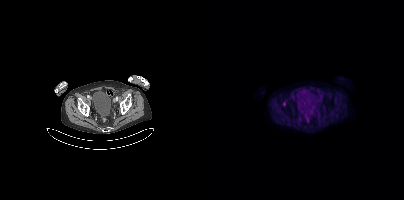
{"image_size":[404,200],"boxes_on":"pet_panel","coord_format":"x0,y0,x1,y1","lesion_bboxes":[],"small_foci_centers":[[284,104]],"modality":"PSMA PET/CT","view":"axial","tracer":"[18F]PSMA-1007"}